Left: CT. Right: PSMA PET, same axial level, [18F]PSMA-1007 tracer. Acquired on GE Discovery 690.
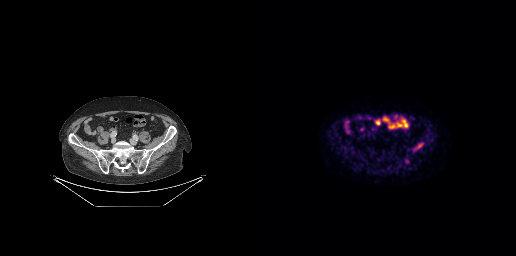
Coordinates are pixels of the whole 516×256 image, on the PET (right) panel. (showing 1 of 2 foci) PSMA-avid tumor lesion bounding box (x0,y0,x1,y1): [414,143,423,150].